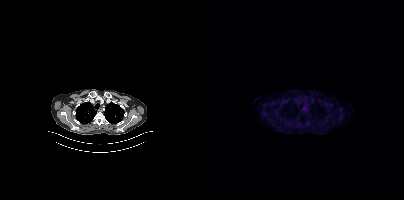
Findings: Coordinates are pixels of the whole 404×200 image, on the PET (right) panel. Small PSMA-avid focus (2 to 4 PET voxels across) near (center x, center y): (339, 117).
- Paired axial CT (left) and PSMA PET (right), 18F tracer
- acquired on Siemens Biograph mCT Flow 20